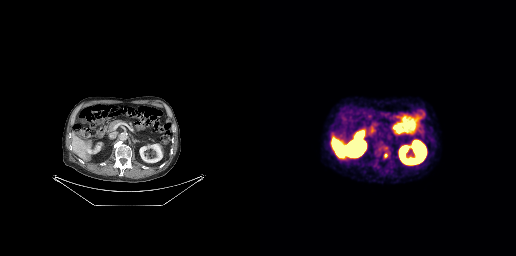
{"modality":"PSMA PET/CT","view":"axial","tracer":"18F-PSMA","image_size":[516,256],"boxes_on":"pet_panel","coord_format":"x0,y0,x1,y1","lesion_bboxes":[[384,153,387,157]]}